Two-panel axial: CT | PSMA PET, 18F-PSMA tracer. PET matrix 200×200, 4.1 mm in-plane voxel size.
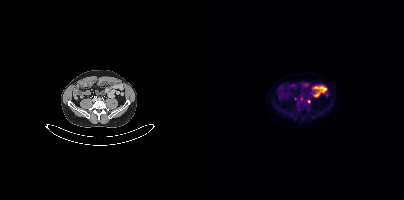
Coordinates are pixels of the whole 404×200 image, on the PET (right) panel. (showing 2 of 3 foci) Small PSMA-avid foci (2 to 4 PET voxels across) near (center x, center y): (308, 101) | (301, 98).